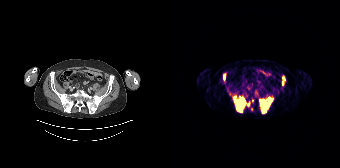
{"modality":"PSMA PET/CT","view":"axial","tracer":"68Ga-PSMA","image_size":[340,168],"boxes_on":"pet_panel","coord_format":"x0,y0,x1,y1","lesion_bboxes":[[234,97,245,112],[260,97,272,113],[282,77,284,84],[224,74,225,80],[247,101,250,105]],"small_foci_centers":[[252,100],[251,109]]}